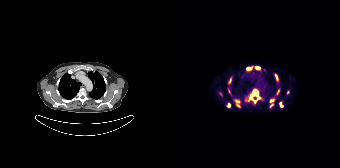
modality: PSMA PET/CT | tracer: [68Ga]Ga-PSMA-11 | view: axial
Coordinates are pixels of the whole 340×168 image, on the PET (right) panel. (showing 13 of 14 foci) PSMA-avid tumor lesion bounding boxes (x0, y0)-(x1, y1): (234, 99)-(240, 107) | (252, 90)-(258, 95) | (228, 78)-(231, 83) | (270, 99)-(274, 102) | (255, 66)-(259, 68) | (280, 103)-(282, 107) | (247, 68)-(251, 69) | (276, 75)-(277, 79). Small PSMA-avid foci (2 to 4 PET voxels across) near (center x, center y): (229, 105) | (287, 92) | (258, 98) | (251, 98) | (254, 101).